Left: CT. Right: PSMA PET, same axial level, 18F tracer. Acquired on Siemens Biograph mCT Flow 20.
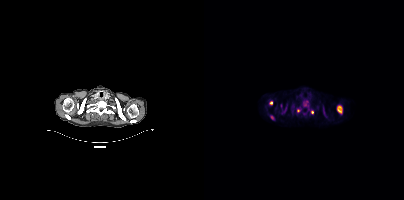
Coordinates are pixels of the whole 404×200 image, on the PET (right) panel. PSMA-avid tumor lesion bounding boxes:
| # | x0 | y0 | x1 | y1 |
|---|---|---|---|---|
| 1 | 337 | 105 | 342 | 113 |
| 2 | 304 | 101 | 308 | 106 |
Small PSMA-avid foci (2 to 4 PET voxels across) near (center x, center y): (270, 102); (312, 112); (298, 110); (272, 117).